redaction: region blacked out before release | modality: PSMA PET/CT | tracer: [18F]PSMA-1007 | view: axial | PET matrix: 200×200
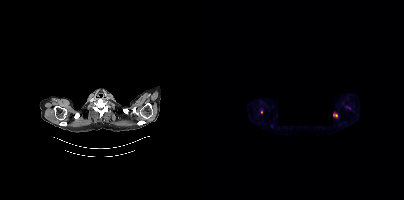
Coordinates are pixels of the whole 404×200 image, on the PET (right) panel. PSMA-avid tumor lesion bounding boxes (x0,y0,x1,y1): [260,109,263,113]; [333,114,337,116].